Left: CT. Right: PSMA PET, same axial level, [68Ga]Ga-PSMA-11 tracer. Acquired on GE Discovery 690. Slice position z = -465 mm.
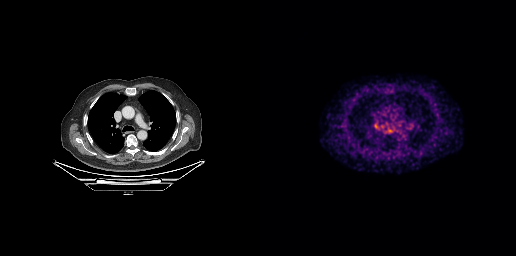
Negative for PSMA-avid disease on this slice.